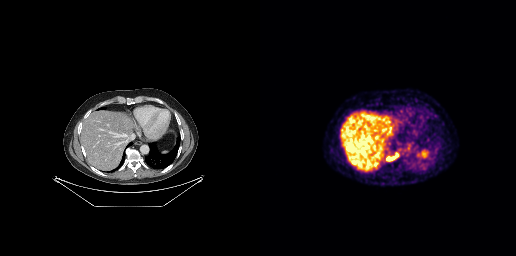
Technique: Left: CT. Right: PSMA PET, same axial level, [68Ga]Ga-PSMA-11 tracer.
Findings: Coordinates are pixels of the whole 516×256 image, on the PET (right) panel. PSMA-avid tumor lesion bounding box (x0, y0)-(x1, y1): (386, 152)-(398, 161).